Left: CT. Right: PSMA PET, same axial level, [18F]PSMA-1007 tracer. Slice 159 of 393.
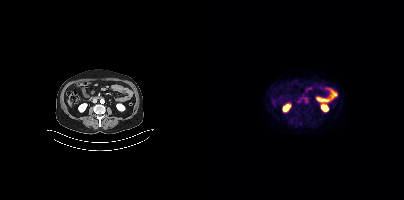
No PSMA-avid tumor lesions on this slice.